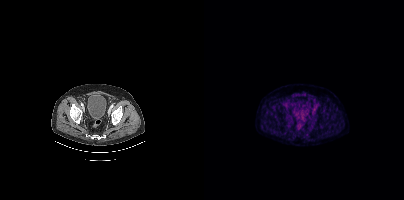
No tumor lesions annotated on this slice.